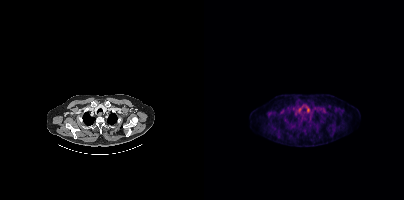
{"modality":"PSMA PET/CT","view":"axial","tracer":"[18F]PSMA-1007","image_size":[404,200],"boxes_on":"pet_panel","coord_format":"x0,y0,x1,y1","partial":true,"lesion_bboxes":[]}